Two-panel axial: CT | PSMA PET, [68Ga]Ga-PSMA-11 tracer. Slice 53 of 263. PET matrix 256×256, 2.7 mm in-plane voxel size.
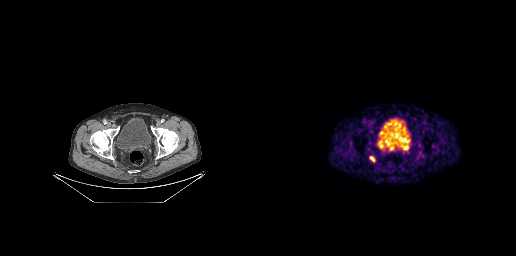
Coordinates are pixels of the whole 516×256 image, on the PET (right) panel. PSMA-avid tumor lesion bounding boxes (x0, y0)-(x1, y1): (403, 145)-(408, 150) | (370, 156)-(374, 161).